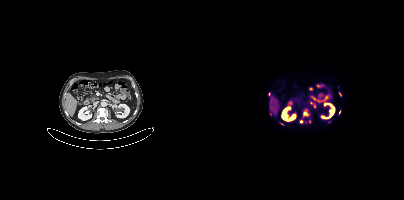
{"modality":"PSMA PET/CT","view":"axial","tracer":"18F-PSMA","image_size":[404,200],"boxes_on":"pet_panel","coord_format":"x0,y0,x1,y1","partial":true,"lesion_bboxes":[[304,112,308,115]],"small_foci_centers":[[301,121],[329,122],[309,121],[339,111],[281,123],[270,114]]}